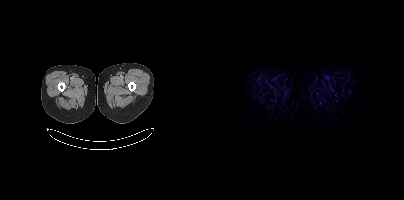
{"image_size":[404,200],"boxes_on":"pet_panel","coord_format":"x0,y0,x1,y1","psma_avid_lesions":false,"modality":"PSMA PET/CT","view":"axial","tracer":"[18F]PSMA-1007"}